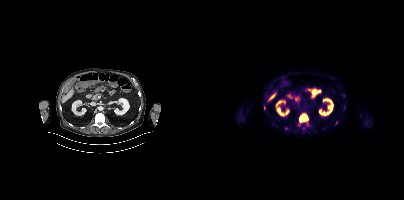
Coordinates are pixels of the whole 404×200 image, on the PET (right) panel. PSMA-avid tumor lesion bounding box (x1, y1, x2, y2): x1=299 y1=113 x2=308 y2=122. Small PSMA-avid foci (2 to 4 PET voxels across) near (center x, center y): (264, 107); (303, 128); (336, 122).